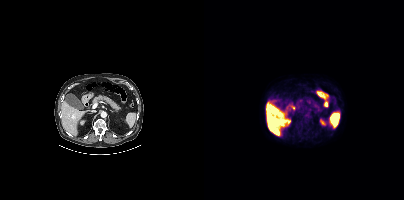
Left: CT. Right: PSMA PET, same axial level, [18F]PSMA-1007 tracer. PET matrix 200×200, 4.1 mm in-plane voxel size. No PSMA-avid tumor lesions on this slice.